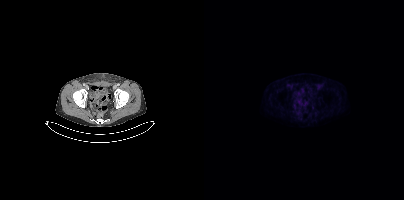
Technique: Left: CT. Right: PSMA PET, same axial level, [18F]PSMA-1007 tracer. acquired on Siemens Biograph mCT Flow 20. slice position z = -474 mm. PET matrix 200×200, 4.1 mm in-plane voxel size.
Findings: This slice has no annotated PSMA-avid lesion.